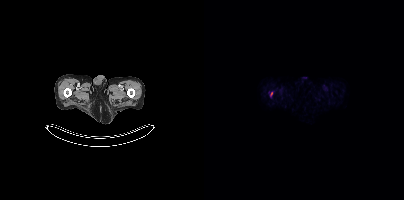
modality: PSMA PET/CT | tracer: [18F]PSMA-1007 | view: axial
Coordinates are pixels of the whole 404×200 image, on the PET (right) panel. Small PSMA-avid focus (2 to 4 PET voxels across) near (center x, center y): (271, 93).